modality: PSMA PET/CT | tracer: 18F-PSMA | view: axial
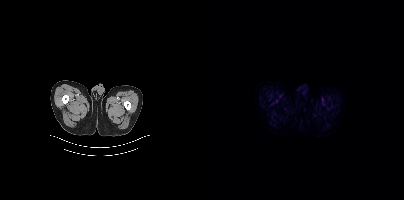
No PSMA-avid tumor lesions on this slice.